Left: CT. Right: PSMA PET, same axial level, 18F tracer. Acquired on GE Discovery 690. PET matrix 256×256, 2.7 mm in-plane voxel size.
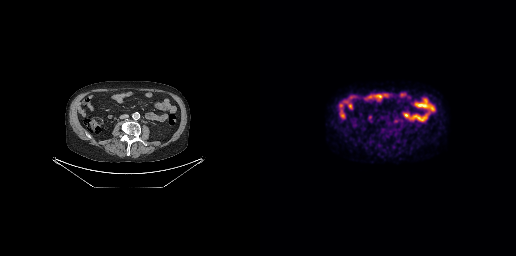
This slice has no annotated PSMA-avid lesion.